Paired axial CT (left) and PSMA PET (right), [18F]PSMA-1007 tracer. Acquired on GE Discovery 690. PET matrix 256×256, 2.7 mm in-plane voxel size.
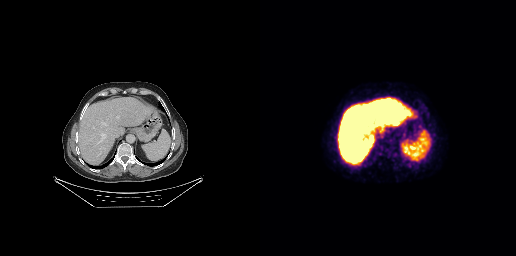
No PSMA-avid tumor lesions on this slice.